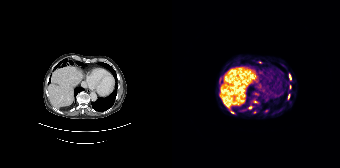
Coordinates are pixels of the whole 340×168 image, on the PET (right) panel. (showing 7 of 10 foci) PSMA-avid tumor lesion bounding box (x0,y0,x1,y1): [288,94,289,99]. Small PSMA-avid foci (2 to 4 PET voxels across) near (center x, center y): (232, 112) (250, 107) (260, 62) (254, 112) (289, 76) (255, 101).